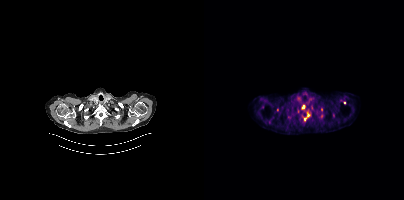
- Left: CT. Right: PSMA PET, same axial level, [18F]PSMA-1007 tracer
- acquired on Siemens Biograph mCT Flow 20
- PET matrix 200×200, 4.1 mm in-plane voxel size
Findings: Coordinates are pixels of the whole 404×200 image, on the PET (right) panel. (showing 4 of 5 foci) PSMA-avid tumor lesion bounding boxes (x1, y1, x2, y2): x1=304 y1=112 x2=309 y2=120 | x1=302 y1=105 x2=305 y2=109. Small PSMA-avid foci (2 to 4 PET voxels across) near (center x, center y): (344, 102) | (277, 109).